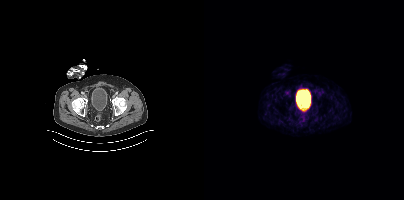
No PSMA-avid tumor lesions on this slice.